Technique: Two-panel axial: CT | PSMA PET, 18F-PSMA tracer. acquired on GE Discovery 690. slice position z = -271 mm.
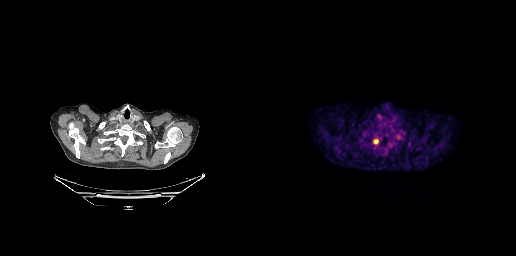
Findings: Coordinates are pixels of the whole 516×256 image, on the PET (right) panel. Small PSMA-avid focus (2 to 4 PET voxels across) near (center x, center y): (375, 141).